Paired axial CT (left) and PSMA PET (right), 18F tracer.
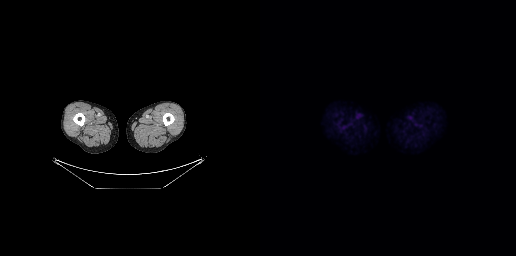
This slice has no annotated PSMA-avid lesion.